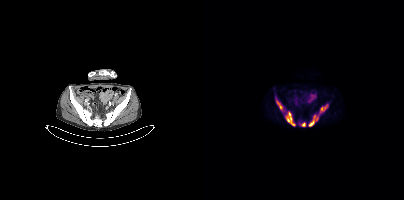
Coordinates are pixels of the whole 404×200 image, on the PET (right) panel. PSMA-avid tumor lesion bounding boxes (x1, y1, x2, y2): x1=275 y1=97 x2=295 y2=126 / x1=308 y1=114 x2=318 y2=126 / x1=320 y1=104 x2=328 y2=113 / x1=300 y1=122 x2=305 y2=126.